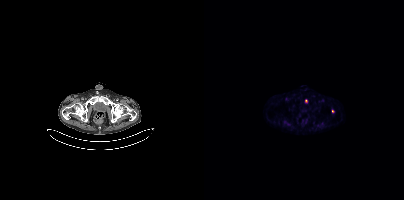
Findings: Coordinates are pixels of the whole 404×200 image, on the PET (right) panel. Small PSMA-avid foci (2 to 4 PET voxels across) near (center x, center y): (306, 100) | (332, 111).
- Left: CT. Right: PSMA PET, same axial level, 18F tracer
- slice 55 of 385